Left: CT. Right: PSMA PET, same axial level, [18F]PSMA-1007 tracer. Acquired on Siemens Biograph mCT Flow 20. Slice position z = -1752 mm. PET matrix 200×200, 4.1 mm in-plane voxel size.
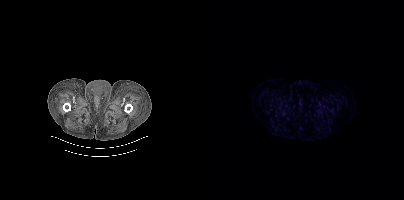
This slice has no annotated PSMA-avid lesion.